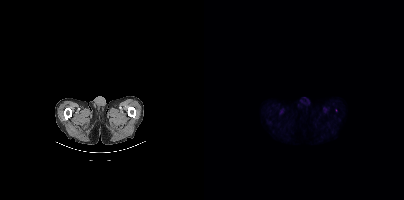
{"modality":"PSMA PET/CT","view":"axial","tracer":"18F-PSMA","image_size":[404,200],"boxes_on":"pet_panel","coord_format":"x0,y0,x1,y1","partial":true,"lesion_bboxes":[]}